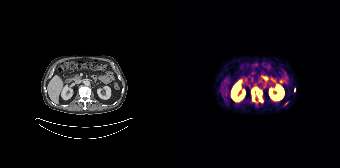
Coordinates are pixels of the whole 340×168 image, on the PET (right) panel. (showing 4 of 7 foci) PSMA-avid tumor lesion bounding boxes (x0, y0)-(x1, y1): (252, 90)-(254, 97) | (255, 88)-(259, 91) | (284, 101)-(288, 105). Small PSMA-avid focus (2 to 4 PET voxels across) near (center x, center y): (294, 89).
modality: PSMA PET/CT | tracer: [68Ga]Ga-PSMA-11 | view: axial | PET matrix: 168×168